Technique: Two-panel axial: CT | PSMA PET, [18F]PSMA-1007 tracer. PET matrix 200×200, 4.1 mm in-plane voxel size.
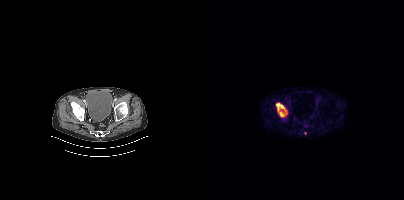
Findings: Coordinates are pixels of the whole 404×200 image, on the PET (right) panel. PSMA-avid tumor lesion bounding box (x0,y0,x1,y1): [276,103,287,117]. Small PSMA-avid focus (2 to 4 PET voxels across) near (center x, center y): (305, 133).